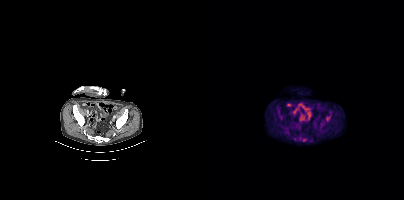
Coordinates are pixels of the whole 404×200 image, on the PET (right) panel. PSMA-avid tumor lesion bounding boxes:
| # | x0 | y0 | x1 | y1 |
|---|---|---|---|---|
| 1 | 298 | 136 | 307 | 141 |
Small PSMA-avid foci (2 to 4 PET voxels across) near (center x, center y): (295, 139); (327, 120).
Left: CT. Right: PSMA PET, same axial level, 18F tracer. Slice position z = -1384 mm. PET matrix 200×200, 4.1 mm in-plane voxel size.